modality: PSMA PET/CT | tracer: 18F-PSMA | view: axial
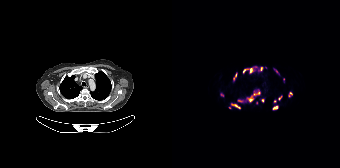
Coordinates are pixels of the whole 340×168 image, on the PET (right) panel. PSMA-avid tumor lesion bounding boxes (x1, y1, x2, y2): x1=238 y1=89 x2=260 y2=102; x1=243 y1=66 x2=263 y2=73; x1=231 y1=103 x2=240 y2=108; x1=233 y1=72 x2=237 y2=81; x1=288 y1=91 x2=292 y2=97; x1=272 y1=105 x2=278 y2=109; x1=278 y1=95 x2=282 y2=100; x1=261 y1=98 x2=264 y2=102; x1=274 y1=69 x2=279 y2=74. Small PSMA-avid foci (2 to 4 PET voxels across) near (center x, center y): (221, 94); (275, 101); (283, 79); (256, 103); (229, 107); (265, 67).